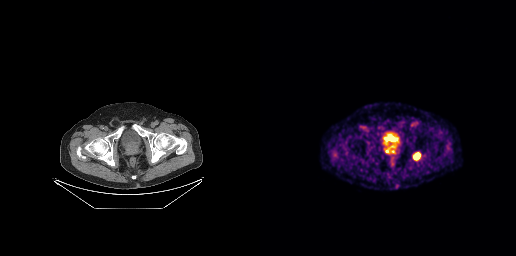
Findings: Coordinates are pixels of the whole 516×256 image, on the PET (right) panel. PSMA-avid tumor lesion bounding box (x0,y0,x1,y1): [413,153,420,159].
- Left: CT. Right: PSMA PET, same axial level, [68Ga]Ga-PSMA-11 tracer
- acquired on GE Discovery 690
- slice 57 of 263
- PET matrix 256×256, 2.7 mm in-plane voxel size